Paired axial CT (left) and PSMA PET (right), [18F]PSMA-1007 tracer. Acquired on Siemens Biograph mCT Flow 20. Slice position z = 20 mm. PET matrix 200×200, 4.1 mm in-plane voxel size.
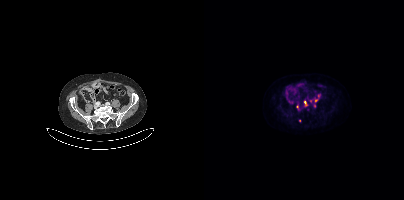
Coordinates are pixels of the whole 404×200 image, on the PET (right) panel. PSMA-avid tumor lesion bounding boxes (partial; 2 more foci not listed):
| # | x0 | y0 | x1 | y1 |
|---|---|---|---|---|
| 1 | 305 | 101 | 306 | 105 |
Small PSMA-avid focus (2 to 4 PET voxels across) near (center x, center y): (316, 100).